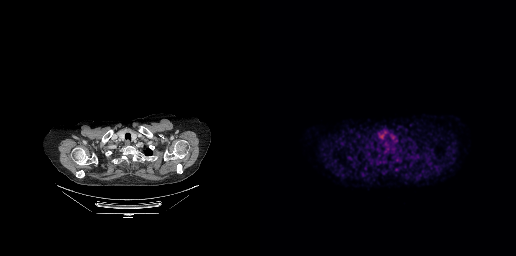
Findings: No PSMA-avid tumor lesions on this slice.
- Two-panel axial: CT | PSMA PET, [18F]PSMA-1007 tracer
- acquired on GE Discovery 690
- PET matrix 256×256, 2.7 mm in-plane voxel size